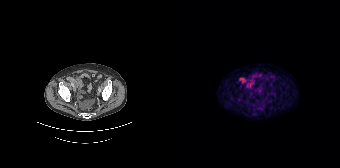
Coordinates are pixels of the whole 340×168 image, on the PET (right) panel. PSMA-avid tumor lesion bounding box (x0,y0,x1,y1): [241,77,245,82].